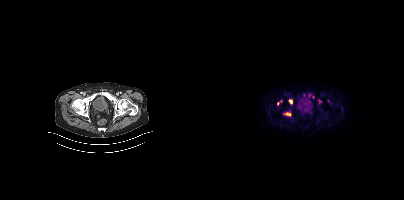
modality: PSMA PET/CT | tracer: 18F | view: axial | PET matrix: 200×200
Coordinates are pixels of the whole 404×200 image, on the PET (right) panel. (showing 3 of 6 foci) PSMA-avid tumor lesion bounding boxes (x0,y0,x1,y1): [286,112,291,115], [289,99,292,103]. Small PSMA-avid focus (2 to 4 PET voxels across) near (center x, center y): (310, 95).